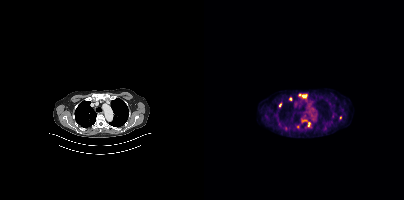
Coordinates are pixels of the whole 404×200 image, on the PET (right) panel. PSMA-avid tumor lesion bounding boxes (x1, y1, x2, y2): x1=299 y1=94 x2=307 y2=98 | x1=308 y1=122 x2=310 y2=126. Small PSMA-avid foci (2 to 4 PET voxels across) near (center x, center y): (290, 99) | (280, 105) | (340, 117) | (297, 126).
modality: PSMA PET/CT | tracer: 18F-PSMA | view: axial